modality: PSMA PET/CT | tracer: 18F | view: axial
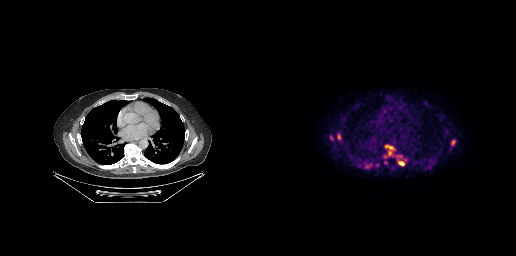
Coordinates are pixels of the whole 516×256 image, on the PET (right) panel. PSMA-avid tumor lesion bounding boxes (x0, y0)-(x1, y1): (398, 161)-(404, 165) / (385, 145)-(393, 149) / (451, 139)-(455, 145) / (337, 134)-(340, 139) / (389, 151)-(391, 155). Small PSMA-avid focus (2 to 4 PET voxels across) near (center x, center y): (331, 138).